modality: PSMA PET/CT | tracer: [18F]PSMA-1007 | view: axial
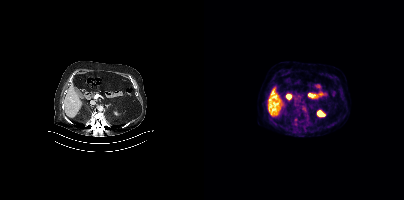
Coordinates are pixels of the whole 404×200 image, on the PET (right) panel. Small PSMA-avid focus (2 to 4 PET voxels across) near (center x, center y): (295, 119).